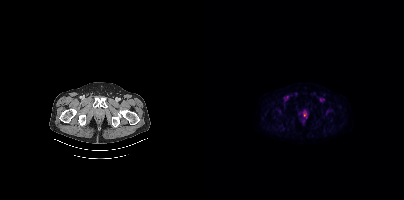
Findings: Only PSMA-avid lesion pieces thinner than 2 PET voxels on this slice (not listed).
- Paired axial CT (left) and PSMA PET (right), 18F tracer
- acquired on Siemens Biograph mCT Flow 20
- slice 60 of 435
- PET matrix 200×200, 4.1 mm in-plane voxel size